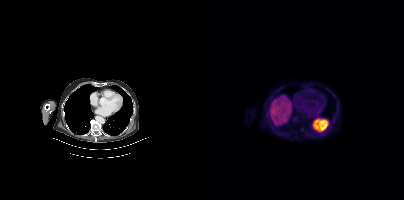
No PSMA-avid tumor lesions on this slice.
modality: PSMA PET/CT | tracer: 18F-PSMA | view: axial